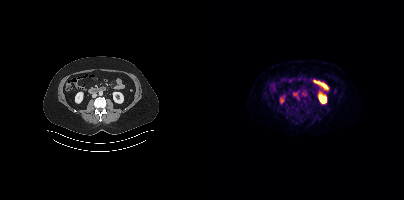
{"modality":"PSMA PET/CT","view":"axial","tracer":"[18F]PSMA-1007","image_size":[404,200],"boxes_on":"pet_panel","coord_format":"x0,y0,x1,y1","psma_avid_lesions":false}